Technique: Two-panel axial: CT | PSMA PET, [18F]PSMA-1007 tracer. slice position z = -438 mm.
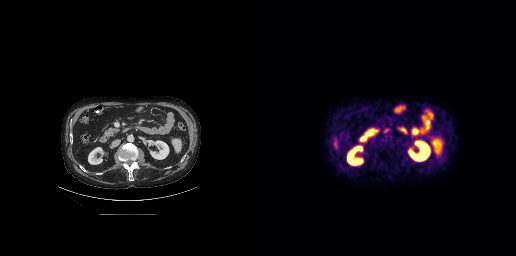
Findings: Negative for PSMA-avid disease on this slice.